Left: CT. Right: PSMA PET, same axial level, 18F-PSMA tracer. Acquired on Siemens Biograph mCT Flow 20. Slice 83 of 377. PET matrix 200×200, 4.1 mm in-plane voxel size.
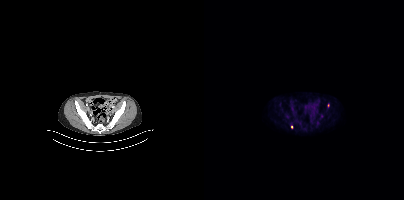
Coordinates are pixels of the whole 404×200 image, on the PET (right) panel. Small PSMA-avid foci (2 to 4 PET voxels across) near (center x, center y): (328, 105) / (291, 127).